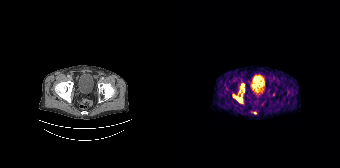
Coordinates are pixels of the whole 340×168 image, on the PET (right) panel. PSMA-avid tumor lesion bounding boxes (partial; 1 more focus not listed):
| # | x0 | y0 | x1 | y1 |
|---|---|---|---|---|
| 1 | 233 | 95 | 241 | 101 |
Small PSMA-avid foci (2 to 4 PET voxels across) near (center x, center y): (242, 86); (254, 112).
Paired axial CT (left) and PSMA PET (right), 68Ga-PSMA tracer. Acquired on Siemens Biograph 64-4R TruePoint.